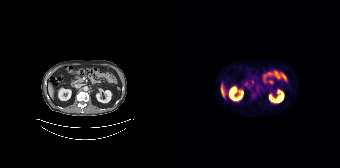
{"modality":"PSMA PET/CT","view":"axial","tracer":"18F","image_size":[340,168],"boxes_on":"pet_panel","coord_format":"x0,y0,x1,y1","psma_avid_lesions":false}